Two-panel axial: CT | PSMA PET, 18F tracer. Slice position z = 1072 mm. PET matrix 200×200, 4.1 mm in-plane voxel size.
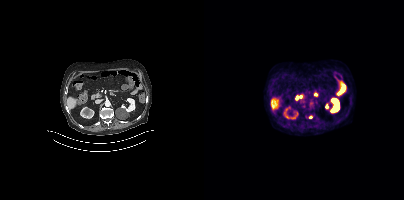
Coordinates are pixels of the whole 404×200 image, on the PET (right) panel. Small PSMA-avid focus (2 to 4 PET voxels across) near (center x, center y): (310, 117).